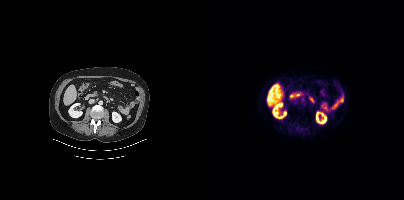
Two-panel axial: CT | PSMA PET, 18F tracer. Slice position z = -618 mm. This slice has no annotated PSMA-avid lesion.